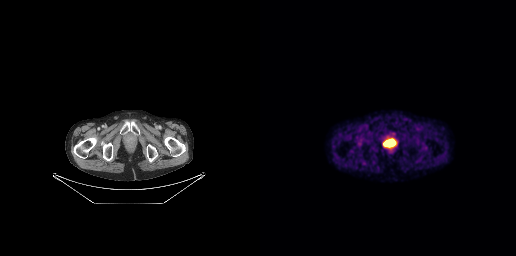
{"modality":"PSMA PET/CT","view":"axial","tracer":"18F-PSMA","image_size":[516,256],"boxes_on":"pet_panel","coord_format":"x0,y0,x1,y1","lesion_bboxes":[[383,139,395,146]]}